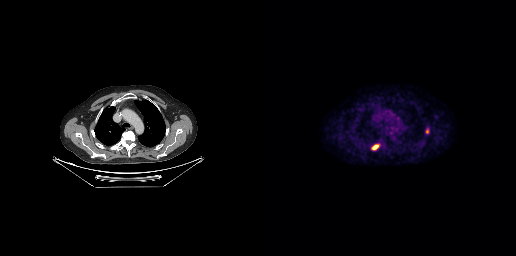
{"image_size":[516,256],"boxes_on":"pet_panel","coord_format":"x0,y0,x1,y1","lesion_bboxes":[[371,144,379,150],[426,129,428,133]],"modality":"PSMA PET/CT","view":"axial","tracer":"18F-PSMA"}